Technique: Paired axial CT (left) and PSMA PET (right), [18F]PSMA-1007 tracer. slice position z = -856 mm. PET matrix 256×256, 2.7 mm in-plane voxel size.
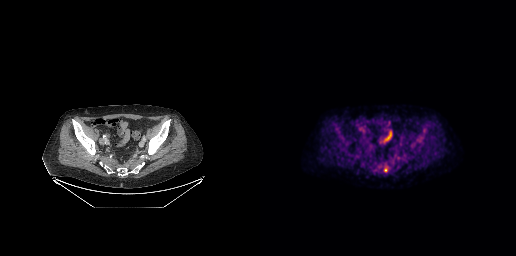
Findings: Coordinates are pixels of the whole 516×256 image, on the PET (right) panel. Small PSMA-avid focus (2 to 4 PET voxels across) near (center x, center y): (385, 169).